Technique: Paired axial CT (left) and PSMA PET (right), 18F tracer.
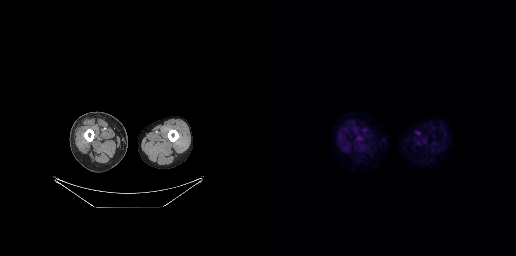
Findings: No PSMA-avid tumor lesions on this slice.